Technique: Left: CT. Right: PSMA PET, same axial level, [18F]PSMA-1007 tracer. acquired on Siemens Biograph mCT Flow 20. slice 711 of 963. PET matrix 200×200, 4.1 mm in-plane voxel size.
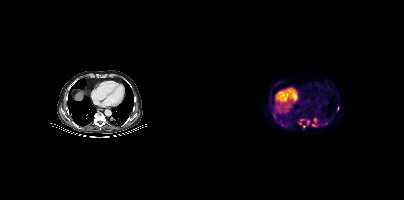
Findings: Coordinates are pixels of the whole 404×200 image, on the PET (right) panel. (showing 5 of 7 foci) PSMA-avid tumor lesion bounding boxes (x0, y0)-(x1, y1): (314, 118)-(316, 122) | (312, 124)-(316, 126). Small PSMA-avid foci (2 to 4 PET voxels across) near (center x, center y): (308, 122) | (304, 126) | (299, 123).